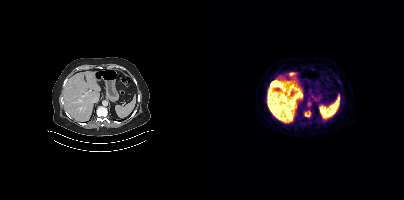
Coordinates are pixels of the whole 404×200 image, on the PET (right) panel. PSMA-avid tumor lesion bounding box (x0,y0,x1,y1): [305,111,310,116].